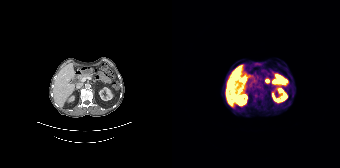
Coordinates are pixels of the whole 340×168 image, on the PET (right) panel. Small PSMA-avid focus (2 to 4 PET voxels across) near (center x, center y): (255, 95).